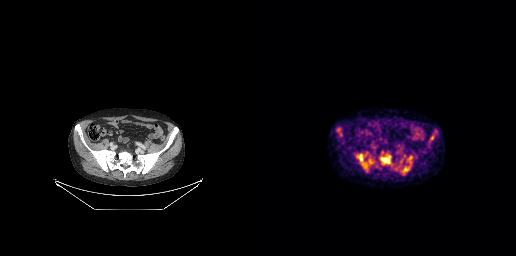
modality: PSMA PET/CT | tracer: 18F | view: axial | PET matrix: 256×256
Coordinates are pixels of the whole 516×256 image, on the PET (right) panel. PSMA-avid tumor lesion bounding boxes (x0,y0,x1,y1): [356,153,372,170], [400,157,412,174], [381,156,390,164], [337,127,341,132], [400,159,403,163]. Small PSMA-avid focus (2 to 4 PET voxels across) near (center x, center y): (399, 166).